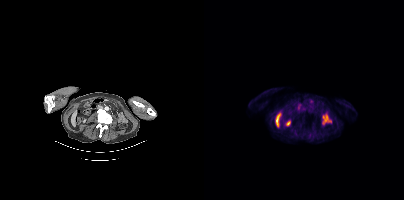
Two-panel axial: CT | PSMA PET, 18F-PSMA tracer. Negative for PSMA-avid disease on this slice.